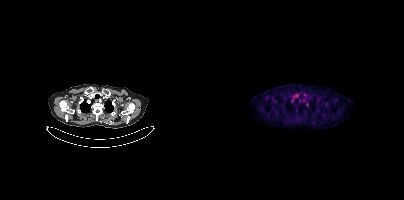
Coordinates are pixels of the whole 404×200 image, on the PET (right) panel. Small PSMA-avid focus (2 to 4 PET voxels across) near (center x, center y): (307, 104). Two-panel axial: CT | PSMA PET, [18F]PSMA-1007 tracer. Slice 331 of 401. PET matrix 200×200, 4.1 mm in-plane voxel size.